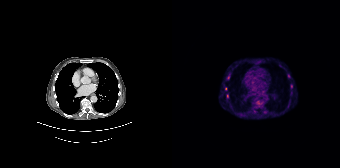
Paired axial CT (left) and PSMA PET (right), 68Ga-PSMA tracer. Coordinates are pixels of the whole 340×168 image, on the PET (right) panel. (showing 8 of 9 foci) PSMA-avid tumor lesion bounding boxes (x0, y0)-(x1, y1): (257, 101)-(261, 104) | (263, 111)-(267, 113) | (227, 74)-(230, 78). Small PSMA-avid foci (2 to 4 PET voxels across) near (center x, center y): (254, 110) | (227, 95) | (291, 86) | (288, 76) | (225, 88).